modality: PSMA PET/CT | tracer: 18F | view: axial | PET matrix: 200×200
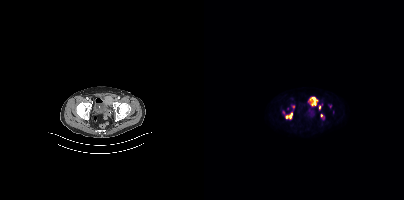
Coordinates are pixels of the whole 404×200 image, on the PET (right) panel. PSMA-avid tumor lesion bounding boxes (x0, y0)-(x1, y1): (310, 97)-(315, 105) | (286, 113)-(292, 118) | (321, 114)-(324, 118). Small PSMA-avid foci (2 to 4 PET voxels across) near (center x, center y): (319, 107) | (293, 106).